- Left: CT. Right: PSMA PET, same axial level, [68Ga]Ga-PSMA-11 tracer
- slice position z = 311 mm
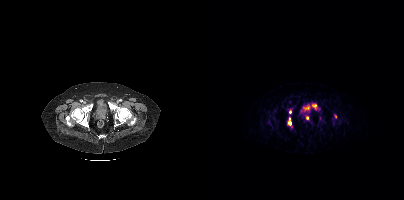
Findings: Coordinates are pixels of the whole 404×200 image, on the PET (right) panel. (showing 3 of 5 foci) PSMA-avid tumor lesion bounding boxes (x1, y1, x2, y2): x1=312 y1=103 x2=317 y2=108 | x1=288 y1=118 x2=291 y2=125. Small PSMA-avid focus (2 to 4 PET voxels across) near (center x, center y): (307, 118).